modality: PSMA PET/CT | tracer: [18F]PSMA-1007 | view: axial
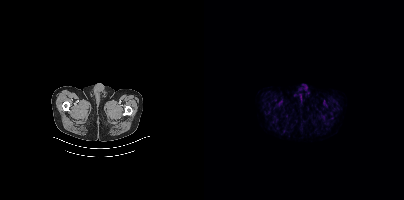
No tumor lesions annotated on this slice.